Two-panel axial: CT | PSMA PET, 18F tracer. Acquired on Siemens Biograph mCT Flow 20. Slice 77 of 421.
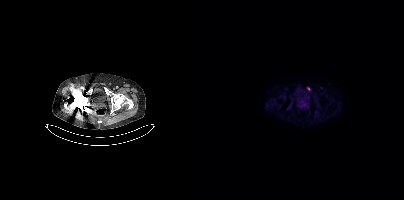
Coordinates are pixels of the whole 404×200 image, on the PET (right) panel. Small PSMA-avid focus (2 to 4 PET voxels across) near (center x, center y): (308, 88).